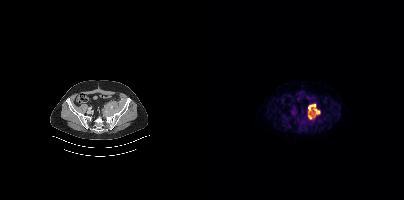
Coordinates are pixels of the whole 404×200 image, on the PET (right) panel. PSMA-avid tumor lesion bounding boxes:
| # | x0 | y0 | x1 | y1 |
|---|---|---|---|---|
| 1 | 308 | 104 | 320 | 119 |
Two-panel axial: CT | PSMA PET, 18F tracer.